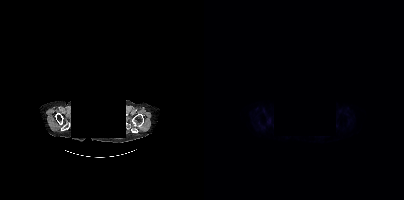
A rectangle over the head was blacked out to remove identifiable facial features.
No PSMA-avid tumor lesions on this slice.